modality: PSMA PET/CT | tracer: 18F | view: axial
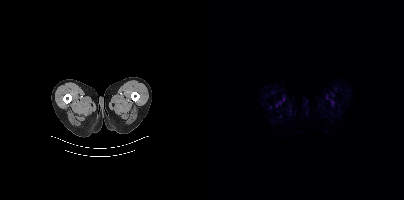
No tumor lesions annotated on this slice.